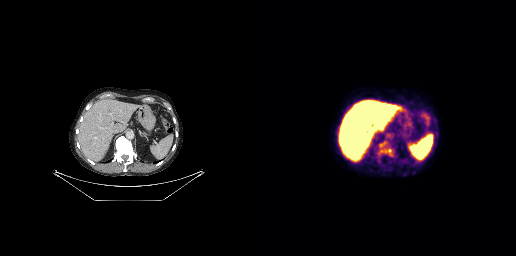
Left: CT. Right: PSMA PET, same axial level, [18F]PSMA-1007 tracer. Slice 173 of 299. PET matrix 256×256, 2.7 mm in-plane voxel size. Coordinates are pixels of the whole 516×256 image, on the PET (right) panel. Small PSMA-avid focus (2 to 4 PET voxels across) near (center x, center y): (389, 150).